- Two-panel axial: CT | PSMA PET, 18F-PSMA tracer
- acquired on Siemens Biograph mCT Flow 20
- PET matrix 200×200, 4.1 mm in-plane voxel size
- facial anatomy redacted by setting a rectangular region of the head to black
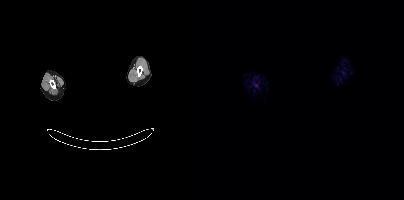
Findings: This slice has no annotated PSMA-avid lesion.